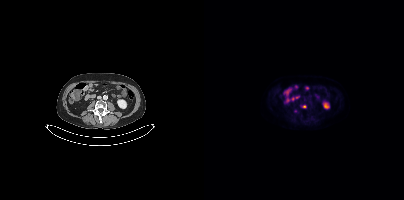
Coordinates are pixels of the whole 404×200 image, on the PET (right) panel. PSMA-avid tumor lesion bounding box (x0,y0,x1,y1): [301,105,306,108].